Two-panel axial: CT | PSMA PET, 18F-PSMA tracer.
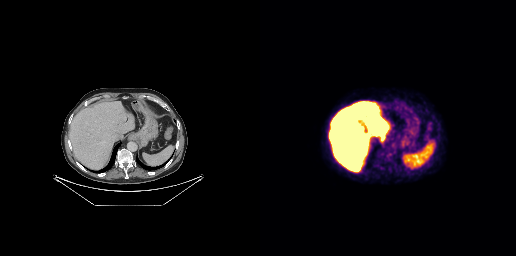
No PSMA-avid tumor lesions on this slice.